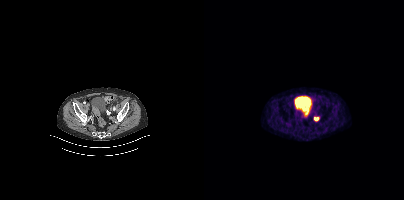
Findings: Coordinates are pixels of the whole 404×200 image, on the PET (right) panel. PSMA-avid tumor lesion bounding box (x1, y1, x2, y2): x1=314 y1=117 x2=318 y2=120.
Technique: Two-panel axial: CT | PSMA PET, 68Ga-PSMA tracer. acquired on Siemens Biograph mCT Flow 20.